Technique: Two-panel axial: CT | PSMA PET, 18F-PSMA tracer. acquired on Siemens Biograph mCT Flow 20. PET matrix 200×200, 4.1 mm in-plane voxel size.
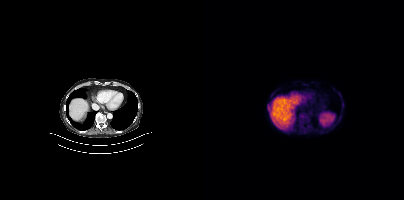
Findings: Coordinates are pixels of the whole 404×200 image, on the PET (right) panel. (showing 1 of 2 foci) PSMA-avid tumor lesion bounding box (x0,y0,x1,y1): [299,113,309,122].